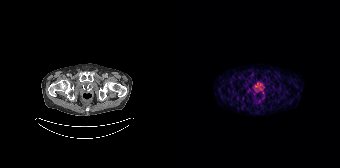
Left: CT. Right: PSMA PET, same axial level, [68Ga]Ga-PSMA-11 tracer. PET matrix 168×168, 4.1 mm in-plane voxel size. Only PSMA-avid lesion pieces thinner than 2 PET voxels on this slice (not listed).